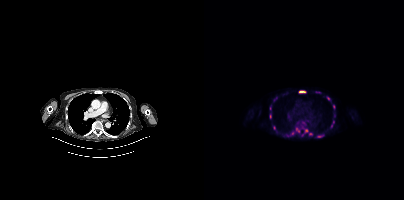
Technique: Left: CT. Right: PSMA PET, same axial level, 18F-PSMA tracer.
Findings: Coordinates are pixels of the whole 404×200 image, on the PET (right) panel. (showing 14 of 15 foci) PSMA-avid tumor lesion bounding boxes (x0,y0,x1,y1): [305,129,312,135] [299,90,305,93] [290,131,294,135] [296,128,300,132] [269,114,271,118] [274,97,277,101]. Small PSMA-avid foci (2 to 4 PET voxels across) near (center x, center y): (274, 127) (321, 136) (328, 98) (334, 106) (270, 107) (333, 122) (287, 135) (331, 125).